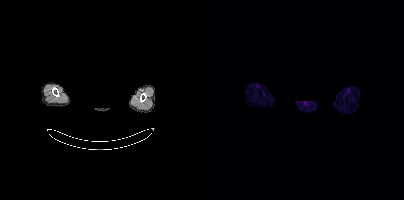
Two-panel axial: CT | PSMA PET, 68Ga-PSMA tracer. Slice 383 of 413. A rectangular block over the head has been blanked out for de-identification. Negative for PSMA-avid disease on this slice.